Technique: Two-panel axial: CT | PSMA PET, 18F-PSMA tracer. PET matrix 200×200, 4.1 mm in-plane voxel size.
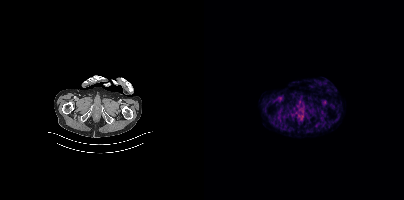
Findings: Negative for PSMA-avid disease on this slice.